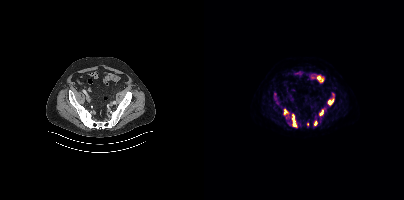
{"modality":"PSMA PET/CT","view":"axial","tracer":"18F-PSMA","image_size":[404,200],"boxes_on":"pet_panel","coord_format":"x0,y0,x1,y1","lesion_bboxes":[[288,114,296,126],[328,95,333,105],[283,109,288,115],[314,121,316,125]],"small_foci_centers":[[321,112],[307,124]]}